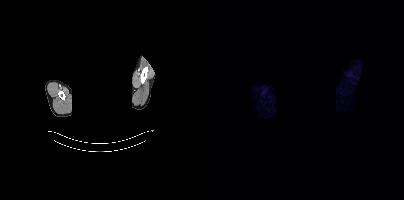
{"modality":"PSMA PET/CT","view":"axial","tracer":"[68Ga]Ga-PSMA-11","image_size":[404,200],"boxes_on":"pet_panel","coord_format":"x0,y0,x1,y1","de-identification":"head region blanked (face removed)","psma_avid_lesions":false}